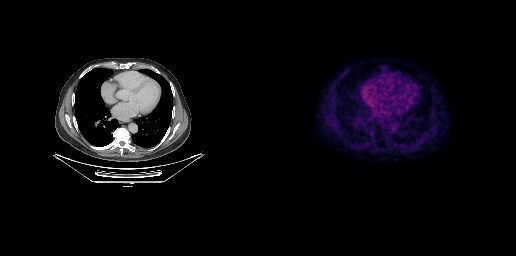
No tumor lesions annotated on this slice.